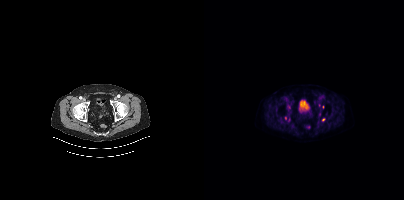
{"image_size":[404,200],"boxes_on":"pet_panel","coord_format":"x0,y0,x1,y1","partial":true,"lesion_bboxes":[],"small_foci_centers":[[323,119],[285,117]],"modality":"PSMA PET/CT","view":"axial","tracer":"[18F]PSMA-1007"}